modality: PSMA PET/CT | tracer: [18F]PSMA-1007 | view: axial
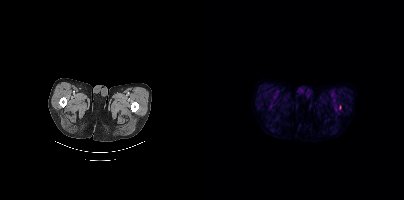
Coordinates are pixels of the whole 404×200 image, on the PET (right) panel. Small PSMA-avid focus (2 to 4 PET voxels across) near (center x, center y): (340, 106).